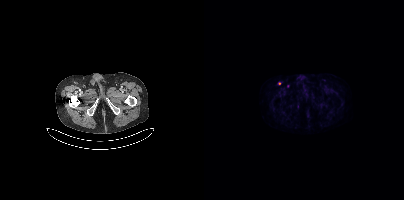
Coordinates are pixels of the whole 404×200 image, on the PET (right) panel. Small PSMA-avid foci (2 to 4 PET voxels across) near (center x, center y): (279, 83) | (287, 85). Left: CT. Right: PSMA PET, same axial level, 18F-PSMA tracer.